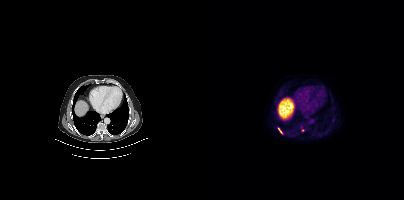
Coordinates are pixels of the whole 404×200 image, on the PET (right) panel. PSMA-avid tumor lesion bounding box (x0,y0,x1,y1): [278,127,282,133]. Small PSMA-avid focus (2 to 4 PET voxels across) near (center x, center y): (302, 130).